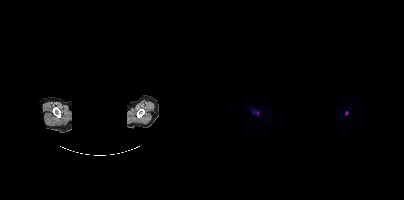
{"modality":"PSMA PET/CT","view":"axial","tracer":"18F-PSMA","image_size":[404,200],"boxes_on":"pet_panel","coord_format":"x0,y0,x1,y1","lesion_bboxes":[],"small_foci_centers":[[257,112],[346,112],[254,111]],"redaction":"face masked with black rectangle"}